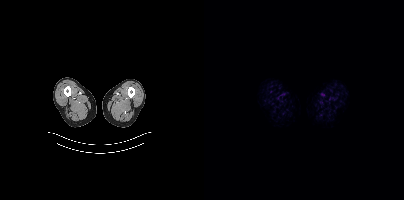
Left: CT. Right: PSMA PET, same axial level, [18F]PSMA-1007 tracer. Slice position z = -1178 mm. PET matrix 200×200, 4.1 mm in-plane voxel size. No tumor lesions annotated on this slice.